modality: PSMA PET/CT | tracer: 18F-PSMA | view: axial | PET matrix: 200×200
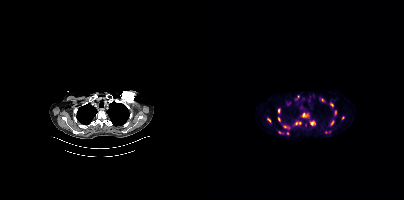
Coordinates are pixels of the whole 404×200 image, on the PET (right) panel. (showing 14 of 17 foci) PSMA-avid tumor lesion bounding boxes (x1, y1, x2, y2): x1=294 y1=121 x2=301 y2=125 | x1=283 y1=125 x2=290 y2=129 | x1=302 y1=113 x2=308 y2=117 | x1=310 y1=121 x2=315 y2=125 | x1=295 y1=95 x2=299 y2=100 | x1=278 y1=108 x2=280 y2=113 | x1=267 y1=118 x2=271 y2=122 | x1=278 y1=117 x2=280 y2=121 | x1=278 y1=131 x2=283 y2=133. Small PSMA-avid foci (2 to 4 PET voxels across) near (center x, center y): (331, 104) | (332, 122) | (322, 100) | (335, 112) | (343, 118).